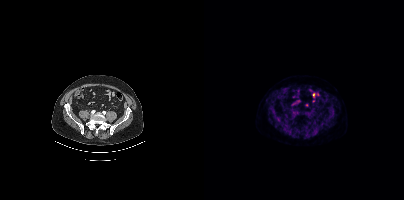
{"modality":"PSMA PET/CT","view":"axial","tracer":"18F","image_size":[404,200],"boxes_on":"pet_panel","coord_format":"x0,y0,x1,y1","psma_avid_lesions":false}